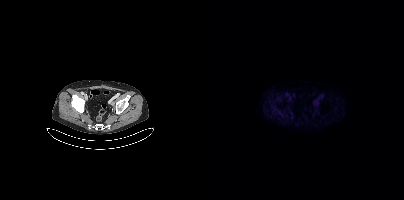
No tumor lesions annotated on this slice. Two-panel axial: CT | PSMA PET, 18F tracer.